Paired axial CT (left) and PSMA PET (right), [18F]PSMA-1007 tracer. Slice position z = -793 mm.
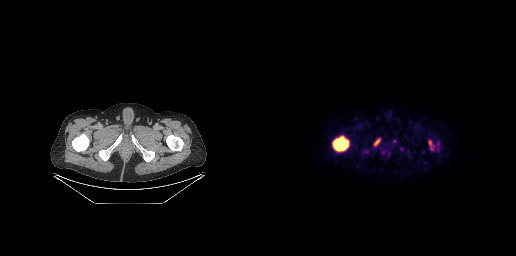
Coordinates are pixels of the whole 516×256 image, on the PET (right) panel. PSMA-avid tumor lesion bounding boxes (x1, y1, x2, y2): x1=332 y1=136 x2=349 y2=151 / x1=374 y1=138 x2=380 y2=146 / x1=429 y1=140 x2=432 y2=149.